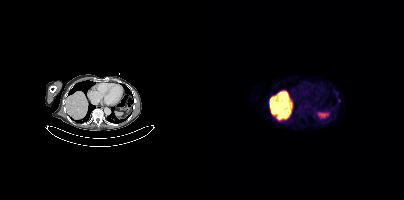
{"modality":"PSMA PET/CT","view":"axial","tracer":"18F","image_size":[404,200],"boxes_on":"pet_panel","coord_format":"x0,y0,x1,y1","partial":true,"lesion_bboxes":[],"small_foci_centers":[[336,92]]}